Technique: Paired axial CT (left) and PSMA PET (right), [68Ga]Ga-PSMA-11 tracer.
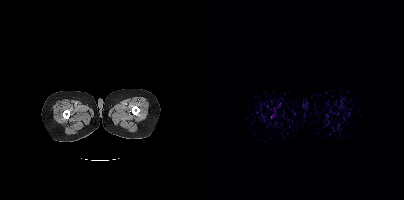
Findings: No PSMA-avid tumor lesions on this slice.